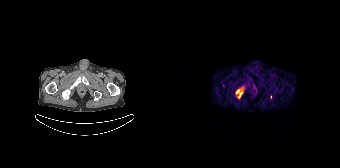
Coordinates are pixels of the whole 340×168 image, on the PET (right) panel. PSMA-avid tumor lesion bounding boxes (partial; 1 more focus not listed):
| # | x0 | y0 | x1 | y1 |
|---|---|---|---|---|
| 1 | 236 | 89 | 242 | 97 |
Small PSMA-avid focus (2 to 4 PET voxels across) near (center x, center y): (242, 87).
Two-panel axial: CT | PSMA PET, [68Ga]Ga-PSMA-11 tracer. Slice position z = -894 mm.